Paired axial CT (left) and PSMA PET (right), [18F]PSMA-1007 tracer.
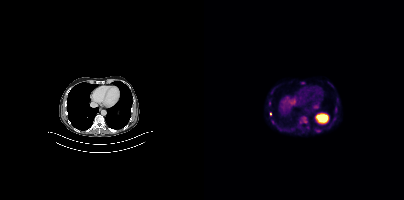
Coordinates are pixels of the whole 404×200 image, on the PET (right) panel. (showing 5 of 6 foci) PSMA-avid tumor lesion bounding box (x0, y0)-(x1, y1): (300, 117)-(306, 123). Small PSMA-avid foci (2 to 4 PET voxels across) near (center x, center y): (302, 82) | (335, 109) | (269, 103) | (270, 114).